Technique: Left: CT. Right: PSMA PET, same axial level, 18F-PSMA tracer. slice position z = -1210 mm.
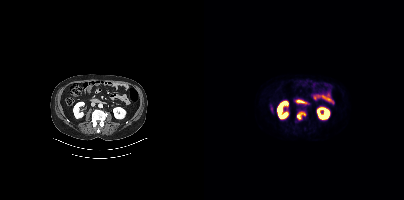
Findings: Coordinates are pixels of the whole 404×200 image, on the PET (right) panel. PSMA-avid tumor lesion bounding box (x1, y1, x2, y2): x1=297 y1=112 x2=305 y2=119.